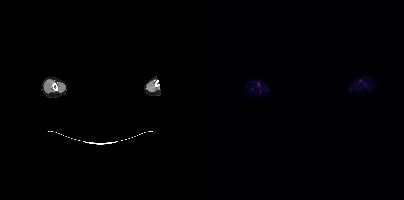
{"modality":"PSMA PET/CT","view":"axial","tracer":"18F","image_size":[404,200],"boxes_on":"pet_panel","coord_format":"x0,y0,x1,y1","redaction":"privacy mask over head","psma_avid_lesions":false}